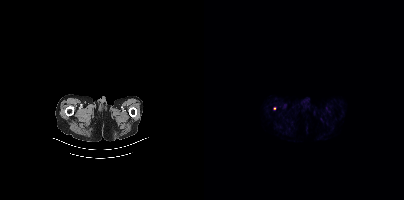
{"image_size":[404,200],"boxes_on":"pet_panel","coord_format":"x0,y0,x1,y1","lesion_bboxes":[],"small_foci_centers":[[274,108]],"modality":"PSMA PET/CT","view":"axial","tracer":"68Ga"}